Technique: Two-panel axial: CT | PSMA PET, [18F]PSMA-1007 tracer. acquired on Siemens Biograph mCT Flow 20.
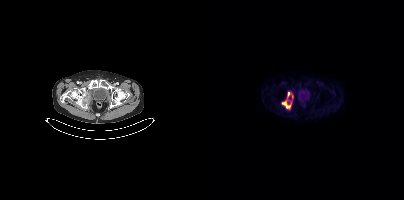
Findings: Coordinates are pixels of the whole 404×200 image, on the PET (right) panel. PSMA-avid tumor lesion bounding box (x0,y0,x1,y1): [282,92,293,108].